- Paired axial CT (left) and PSMA PET (right), 18F-PSMA tracer
- acquired on Siemens Biograph mCT Flow 20
- slice position z = -1008 mm
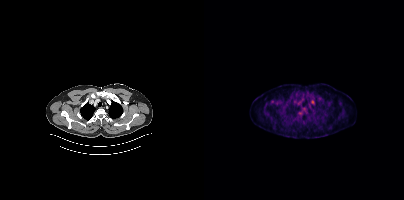
Findings: This slice has no annotated PSMA-avid lesion.